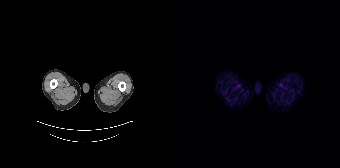
Negative for PSMA-avid disease on this slice. Paired axial CT (left) and PSMA PET (right), 68Ga tracer. Slice 18 of 195.